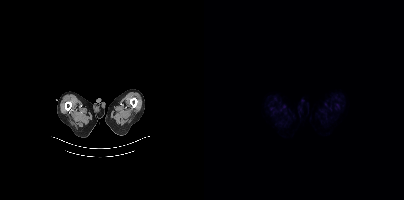
Left: CT. Right: PSMA PET, same axial level, 18F tracer. Acquired on Siemens Biograph mCT Flow 20. Slice 22 of 415. No PSMA-avid tumor lesions on this slice.